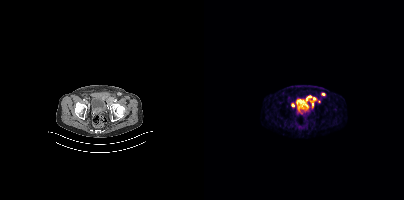
Left: CT. Right: PSMA PET, same axial level, [68Ga]Ga-PSMA-11 tracer. Acquired on Siemens Biograph mCT Flow 20. PET matrix 200×200, 4.1 mm in-plane voxel size.
Coordinates are pixels of the whole 404×200 image, on the PET (right) panel. PSMA-avid tumor lesion bounding boxes:
| # | x0 | y0 | x1 | y1 |
|---|---|---|---|---|
| 1 | 310 | 98 | 316 | 106 |
| 2 | 306 | 96 | 311 | 100 |
Small PSMA-avid foci (2 to 4 PET voxels across) near (center x, center y): (292, 104); (323, 94); (319, 101).